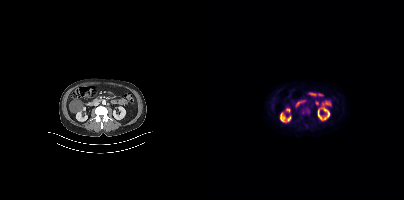
{"modality":"PSMA PET/CT","view":"axial","tracer":"[18F]PSMA-1007","image_size":[404,200],"boxes_on":"pet_panel","coord_format":"x0,y0,x1,y1","psma_avid_lesions":false}